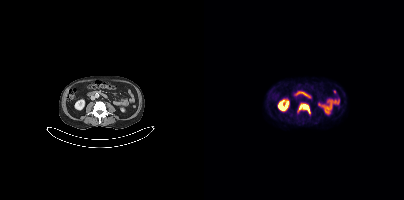
Coordinates are pixels of the whole 404×200 image, on the PET (right) panel. PSMA-avid tumor lesion bounding box (x0,y0,x1,y1): [298,103,310,113].